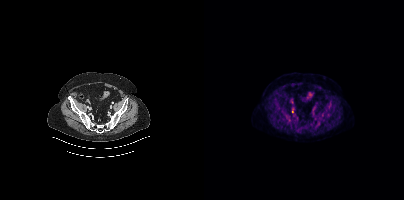
{"modality":"PSMA PET/CT","view":"axial","tracer":"18F-PSMA","image_size":[404,200],"boxes_on":"pet_panel","coord_format":"x0,y0,x1,y1","lesion_bboxes":[],"small_foci_centers":[[292,111]]}